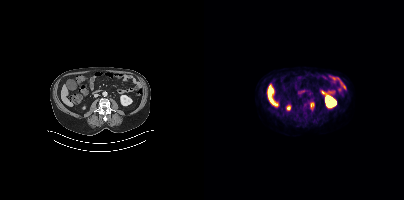
Findings: Coordinates are pixels of the whole 404×200 image, on the PET (right) panel. PSMA-avid tumor lesion bounding box (x0, y0)-(x1, y1): (310, 103)-(313, 107).
Technique: Left: CT. Right: PSMA PET, same axial level, 18F tracer. acquired on Siemens Biograph mCT Flow 20. PET matrix 200×200, 4.1 mm in-plane voxel size.